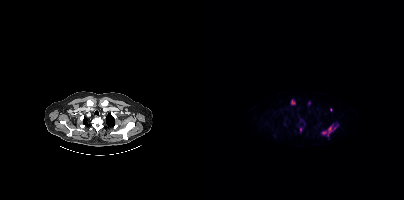
Technique: Two-panel axial: CT | PSMA PET, 18F-PSMA tracer. acquired on Siemens Biograph mCT Flow 20. PET matrix 200×200, 4.1 mm in-plane voxel size.
Findings: Coordinates are pixels of the whole 404×200 image, on the PET (right) panel. (showing 5 of 6 foci) PSMA-avid tumor lesion bounding boxes (x1, y1, x2, y2): x1=322 y1=124 x2=338 y2=135; x1=291 y1=100 x2=295 y2=104. Small PSMA-avid foci (2 to 4 PET voxels across) near (center x, center y): (301, 129); (309, 103); (330, 109).